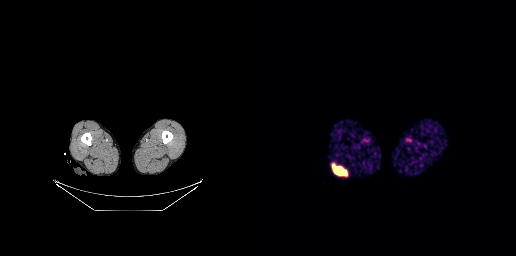
No tumor lesions annotated on this slice.